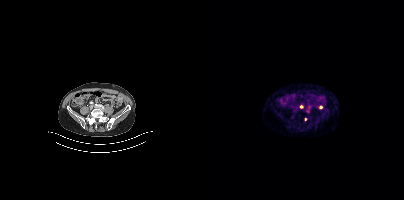
Findings: Coordinates are pixels of the whole 404×200 image, on the PET (right) panel. Small PSMA-avid foci (2 to 4 PET voxels across) near (center x, center y): (301, 106); (321, 107); (305, 119).
- Paired axial CT (left) and PSMA PET (right), 68Ga-PSMA tracer
- acquired on Siemens Biograph mCT Flow 20
- PET matrix 200×200, 4.1 mm in-plane voxel size